- Left: CT. Right: PSMA PET, same axial level, [18F]PSMA-1007 tracer
- acquired on Siemens Biograph mCT Flow 20
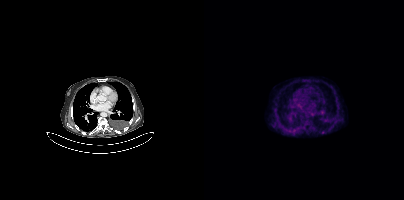
Findings: Coordinates are pixels of the whole 404×200 image, on the PET (right) panel. PSMA-avid tumor lesion bounding box (x0, y0)-(x1, y1): (321, 131)-(325, 133).